- Two-panel axial: CT | PSMA PET, 18F-PSMA tracer
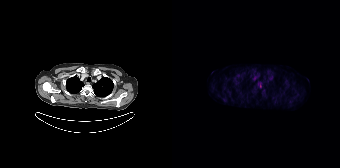
Findings: Coordinates are pixels of the whole 340×168 image, on the PET (right) panel. PSMA-avid tumor lesion bounding box (x1, y1, x2, y2): x1=257 y1=81 x2=262 y2=88.